Left: CT. Right: PSMA PET, same axial level, 68Ga-PSMA tracer. Acquired on Siemens Biograph mCT Flow 20. Slice 289 of 393. PET matrix 200×200, 4.1 mm in-plane voxel size.
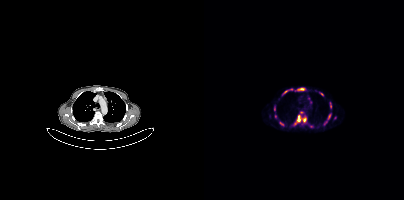
Coordinates are pixels of the whole 404×200 image, on the PET (right) panel. (showing 10 of 14 foci) PSMA-avid tumor lesion bounding boxes (x0, y0)-(x1, y1): (282, 89)-(292, 95); (324, 114)-(330, 123); (297, 115)-(300, 121); (298, 88)-(304, 90); (319, 92)-(323, 95). Small PSMA-avid foci (2 to 4 PET voxels across) near (center x, center y): (304, 119); (274, 108); (281, 123); (301, 112); (275, 115).